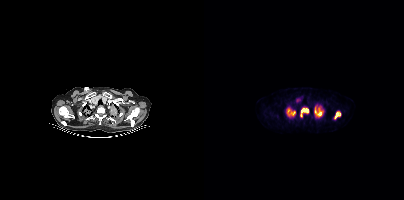
{"modality":"PSMA PET/CT","view":"axial","tracer":"18F","image_size":[404,200],"boxes_on":"pet_panel","coord_format":"x0,y0,x1,y1","lesion_bboxes":[[314,106,323,116],[300,108,308,116],[287,109,295,115],[334,112,340,118]]}